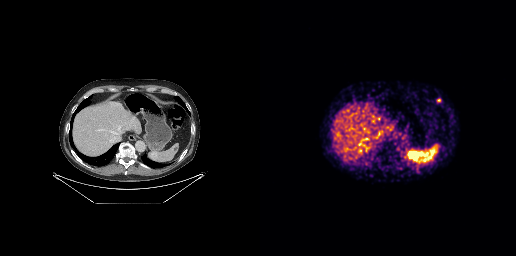
Technique: Two-panel axial: CT | PSMA PET, [68Ga]Ga-PSMA-11 tracer. PET matrix 256×256, 2.7 mm in-plane voxel size.
Findings: Coordinates are pixels of the whole 516×256 image, on the PET (right) panel. PSMA-avid tumor lesion bounding boxes (x0, y0)-(x1, y1): (430, 147)-(437, 154) / (409, 151)-(416, 157) / (436, 98)-(441, 102).